Technique: Paired axial CT (left) and PSMA PET (right), 18F tracer. slice position z = -1616 mm. PET matrix 200×200, 4.1 mm in-plane voxel size.
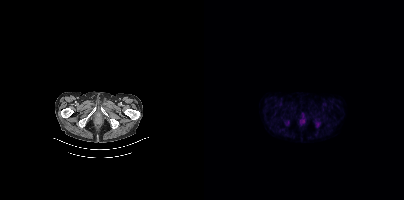
Findings: No PSMA-avid tumor lesions on this slice.